Paired axial CT (left) and PSMA PET (right), [18F]PSMA-1007 tracer. Slice position z = -1245 mm.
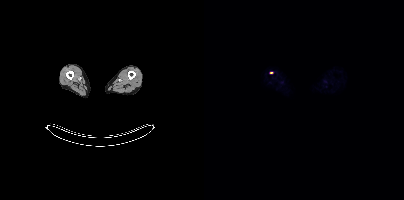
Coordinates are pixels of the whole 404×200 image, on the PET (right) panel. Small PSMA-avid focus (2 to 4 PET voxels across) near (center x, center y): (271, 72).